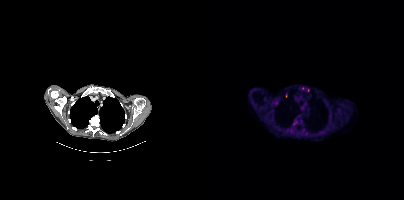
Technique: Left: CT. Right: PSMA PET, same axial level, [18F]PSMA-1007 tracer. slice 310 of 403. PET matrix 200×200, 4.1 mm in-plane voxel size.
Findings: Coordinates are pixels of the whole 404×200 image, on the PET (right) panel. (showing 1 of 4 foci) Small PSMA-avid focus (2 to 4 PET voxels across) near (center x, center y): (302, 88).